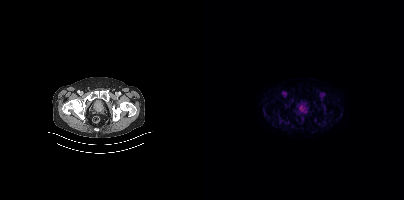
Left: CT. Right: PSMA PET, same axial level, 18F tracer. Slice 83 of 466. Negative for PSMA-avid disease on this slice.